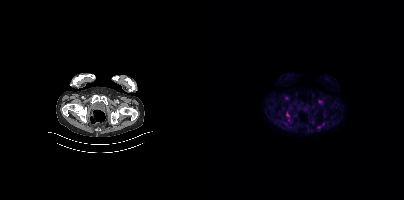
Coordinates are pixels of the whole 404×200 image, on the PET (right) panel. Small PSMA-avid focus (2 to 4 PET voxels across) near (center x, center y): (287, 114).